Paired axial CT (left) and PSMA PET (right), 18F-PSMA tracer. Acquired on Siemens Biograph mCT Flow 20. Slice 171 of 429. PET matrix 200×200, 4.1 mm in-plane voxel size.
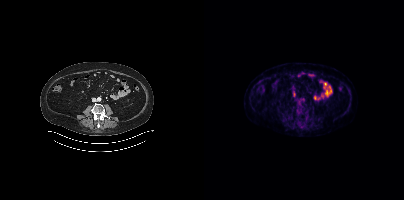
No PSMA-avid tumor lesions on this slice.